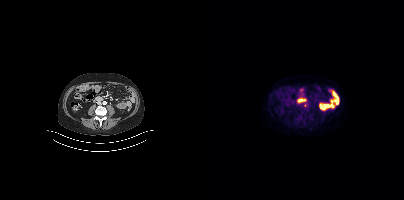
Left: CT. Right: PSMA PET, same axial level, 18F tracer. Slice 137 of 356. PET matrix 200×200, 4.1 mm in-plane voxel size. Only PSMA-avid lesion pieces thinner than 2 PET voxels on this slice (not listed).